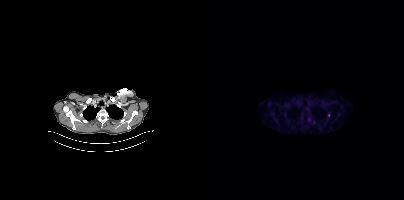
Coordinates are pixels of the whole 404×200 image, on the PET (right) panel. (showing 1 of 2 foci) Small PSMA-avid focus (2 to 4 PET voxels across) near (center x, center y): (328, 115).
modality: PSMA PET/CT | tracer: 18F | view: axial | PET matrix: 200×200